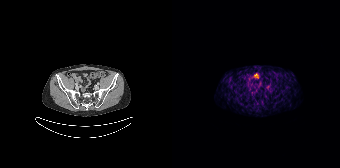
Findings: No PSMA-avid tumor lesions on this slice.
- Left: CT. Right: PSMA PET, same axial level, [68Ga]Ga-PSMA-11 tracer